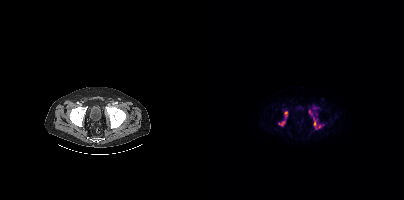
Left: CT. Right: PSMA PET, same axial level, 18F-PSMA tracer. PET matrix 200×200, 4.1 mm in-plane voxel size.
Coordinates are pixels of the whole 404×200 image, on the PET (right) panel. PSMA-avid tumor lesion bounding boxes:
| # | x0 | y0 | x1 | y1 |
|---|---|---|---|---|
| 1 | 314 | 119 | 323 | 129 |
| 2 | 308 | 109 | 313 | 116 |
| 3 | 284 | 110 | 288 | 117 |
| 4 | 278 | 121 | 285 | 125 |
| 5 | 314 | 106 | 318 | 109 |